Facial anatomy redacted by setting a rectangular region of the head to black. Two-panel axial: CT | PSMA PET, 68Ga-PSMA tracer. PET matrix 256×256, 2.7 mm in-plane voxel size.
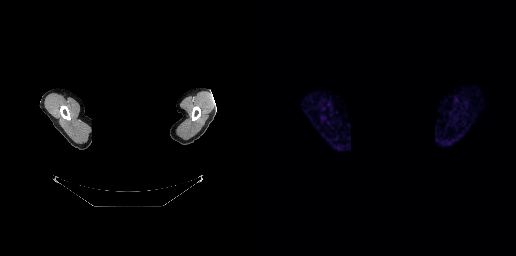
No PSMA-avid tumor lesions on this slice.